modality: PSMA PET/CT | tracer: 18F-PSMA | view: axial
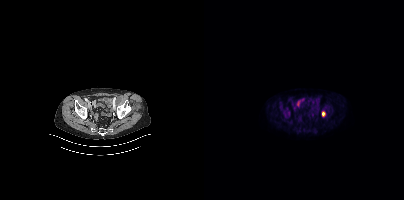
Coordinates are pixels of the whole 404×200 image, on the PET (right) panel. PSMA-avid tumor lesion bounding box (x0,y0,x1,y1): [322,112,325,116].